modality: PSMA PET/CT | tracer: [18F]PSMA-1007 | view: axial | PET matrix: 200×200
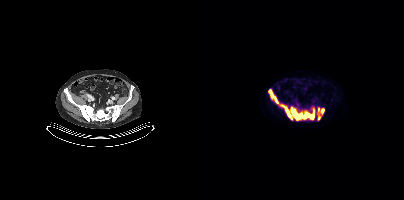
Coordinates are pixels of the whole 404×200 image, on the PET (right) panel. PSMA-avid tumor lesion bounding boxes (x0,y0,x1,y1): [280,104,314,119]; [268,89,278,103]. Small PSMA-avid foci (2 to 4 PET voxels across) near (center x, center y): (323, 110); (319, 117); (318, 109).